Two-panel axial: CT | PSMA PET, [18F]PSMA-1007 tracer. Slice 287 of 401. PET matrix 200×200, 4.1 mm in-plane voxel size.
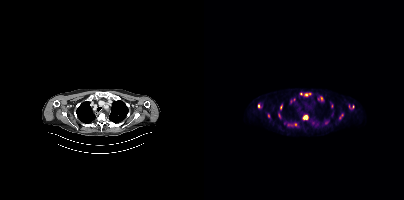
Coordinates are pixels of the whole 404×200 image, on the PET (right) panel. (showing 13 of 16 foci) PSMA-avid tumor lesion bounding boxes (x0, y0)-(x1, y1): (303, 115)-(307, 119) | (290, 98)-(295, 103) | (278, 113)-(280, 118) | (340, 114)-(342, 118). Small PSMA-avid foci (2 to 4 PET voxels across) near (center x, center y): (294, 124) | (321, 98) | (281, 106) | (306, 94) | (258, 106) | (301, 93) | (309, 93) | (352, 107) | (268, 115).